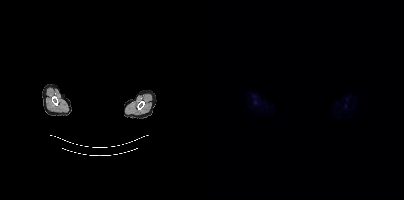
Findings: This slice has no annotated PSMA-avid lesion.
Technique: Paired axial CT (left) and PSMA PET (right), 18F tracer. acquired on Siemens Biograph mCT Flow 20.
Note: De-identified by setting a box covering the face to black before release.